Technique: Left: CT. Right: PSMA PET, same axial level, 18F-PSMA tracer. acquired on Siemens Biograph mCT Flow 20. slice position z = -400 mm.
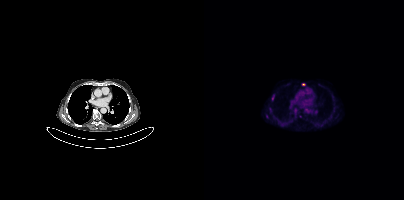
Findings: Coordinates are pixels of the whole 404×200 image, on the PET (right) panel. Small PSMA-avid focus (2 to 4 PET voxels across) near (center x, center y): (303, 84).